- Paired axial CT (left) and PSMA PET (right), 18F-PSMA tracer
- slice 160 of 263
- PET matrix 256×256, 2.7 mm in-plane voxel size
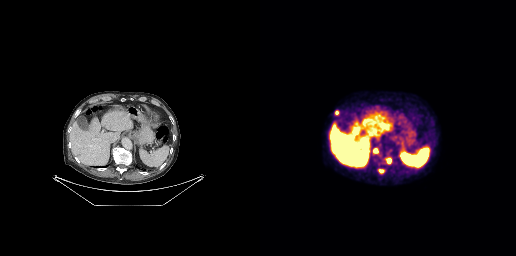
Findings: Coordinates are pixels of the whole 516×256 image, on the PET (right) panel. PSMA-avid tumor lesion bounding boxes (x0,y0,x1,y1): [373,148,381,157]; [386,157,391,163]; [378,169,384,173]; [335,110,338,114].